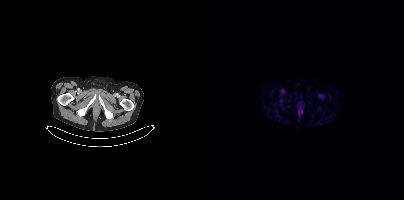
Technique: Paired axial CT (left) and PSMA PET (right), 18F-PSMA tracer. acquired on Siemens Biograph mCT Flow 20.
Findings: Negative for PSMA-avid disease on this slice.